Left: CT. Right: PSMA PET, same axial level, 18F tracer. Acquired on Siemens Biograph mCT Flow 20.
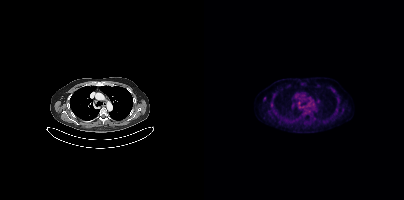
No PSMA-avid tumor lesions on this slice.